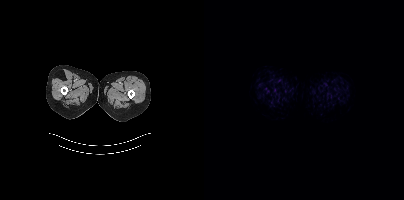
Two-panel axial: CT | PSMA PET, 18F-PSMA tracer. Acquired on Siemens Biograph mCT Flow 20. Slice position z = -948 mm. PET matrix 200×200, 4.1 mm in-plane voxel size. No PSMA-avid tumor lesions on this slice.